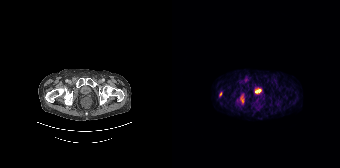
Technique: Two-panel axial: CT | PSMA PET, 68Ga tracer. PET matrix 168×168, 4.1 mm in-plane voxel size.
Findings: Coordinates are pixels of the whole 340×168 image, on the PET (right) panel. PSMA-avid tumor lesion bounding boxes (x0,y0,x1,y1): [241,96,243,102]; [219,92,222,96].